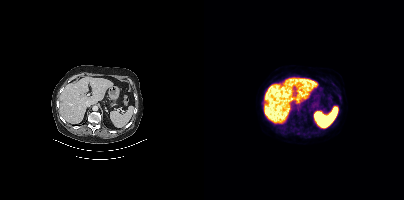
modality: PSMA PET/CT | tracer: 18F-PSMA | view: axial
Negative for PSMA-avid disease on this slice.